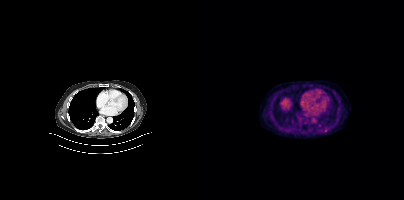
{"modality":"PSMA PET/CT","view":"axial","tracer":"18F-PSMA","image_size":[404,200],"boxes_on":"pet_panel","coord_format":"x0,y0,x1,y1","lesion_bboxes":[],"small_foci_centers":[[325,130]]}